Technique: Paired axial CT (left) and PSMA PET (right), 18F tracer. acquired on GE Discovery 690. slice position z = -653 mm.
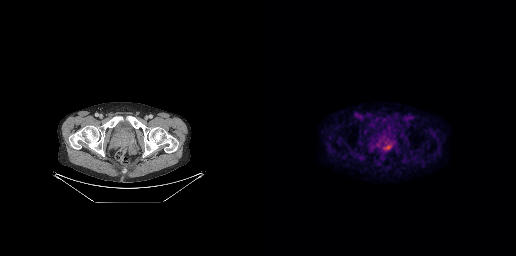
Findings: Coordinates are pixels of the whole 516×256 image, on the PET (right) panel. Small PSMA-avid focus (2 to 4 PET voxels across) near (center x, center y): (388, 146).